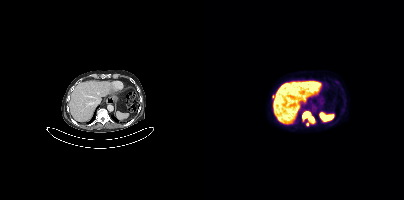
{"modality":"PSMA PET/CT","view":"axial","tracer":"18F-PSMA","image_size":[404,200],"boxes_on":"pet_panel","coord_format":"x0,y0,x1,y1","partial":true,"lesion_bboxes":[[302,111,314,123]],"small_foci_centers":[[307,124]]}